Left: CT. Right: PSMA PET, same axial level, [18F]PSMA-1007 tracer. Acquired on GE Discovery 690. Slice 150 of 263. PET matrix 256×256, 2.7 mm in-plane voxel size.
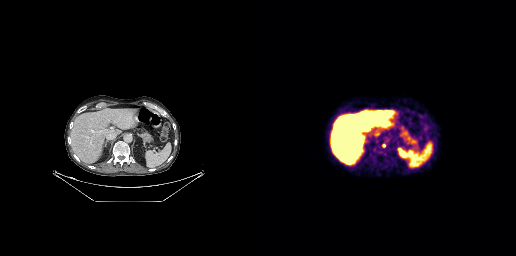
Coordinates are pixels of the whole 516×256 image, on the PET (right) panel. Small PSMA-avid focus (2 to 4 PET voxels across) near (center x, center y): (383, 145).